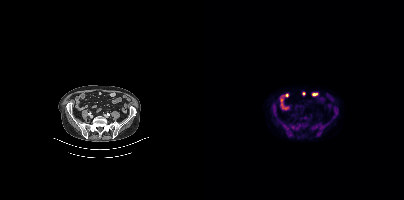
Coordinates are pixels of the whole 404×200 image, on the PET (right) panel. PSMA-avid tumor lesion bounding boxes:
| # | x0 | y0 | x1 | y1 |
|---|---|---|---|---|
| 1 | 334 | 106 | 336 | 111 |
Small PSMA-avid focus (2 to 4 PET voxels across) near (center x, center y): (305, 117).
Two-panel axial: CT | PSMA PET, [18F]PSMA-1007 tracer. Acquired on Siemens Biograph mCT Flow 20. PET matrix 200×200, 4.1 mm in-plane voxel size.